Two-panel axial: CT | PSMA PET, 68Ga-PSMA tracer. Acquired on Siemens Biograph mCT Flow 20. PET matrix 200×200, 4.1 mm in-plane voxel size.
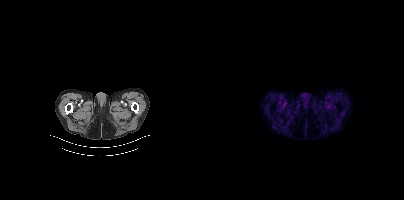
No tumor lesions annotated on this slice.